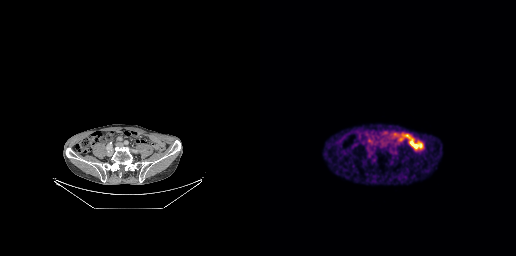
modality: PSMA PET/CT | tracer: 18F-PSMA | view: axial | PET matrix: 256×256
No tumor lesions annotated on this slice.